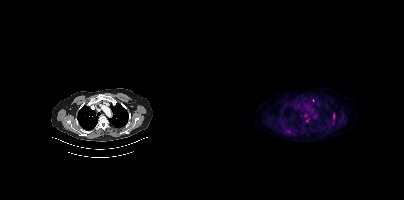
Coordinates are pixels of the whole 404×200 image, on the PET (right) panel. PSMA-avid tumor lesion bounding box (x0, y0)-(x1, y1): (333, 115)-(334, 119). Small PSMA-avid foci (2 to 4 PET voxels across) near (center x, center y): (307, 120) / (288, 131) / (312, 100).